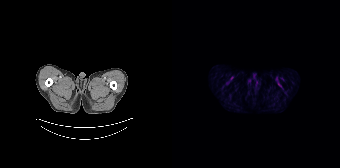
{"modality":"PSMA PET/CT","view":"axial","tracer":"18F","image_size":[340,168],"boxes_on":"pet_panel","coord_format":"x0,y0,x1,y1","psma_avid_lesions":false}